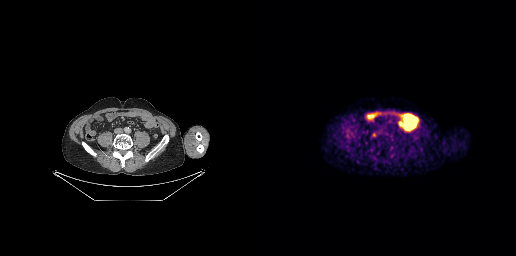
Coordinates are pixels of the whole 516×256 image, on the PET (right) panel. Small PSMA-avid focus (2 to 4 PET voxels across) near (center x, center y): (373, 134).